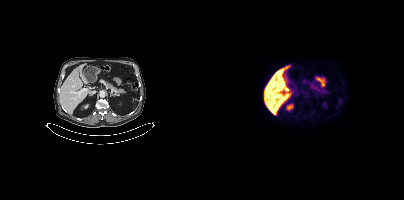
This slice has no annotated PSMA-avid lesion.
modality: PSMA PET/CT | tracer: 18F-PSMA | view: axial